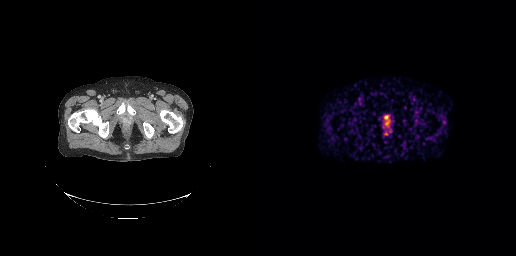
- Two-panel axial: CT | PSMA PET, [68Ga]Ga-PSMA-11 tracer
- acquired on GE Discovery 690
- PET matrix 256×256, 2.7 mm in-plane voxel size
Findings: Coordinates are pixels of the whole 516×256 image, on the PET (right) panel. Small PSMA-avid focus (2 to 4 PET voxels across) near (center x, center y): (386, 117).